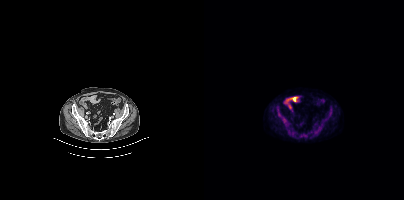
{"modality":"PSMA PET/CT","view":"axial","tracer":"18F","image_size":[404,200],"boxes_on":"pet_panel","coord_format":"x0,y0,x1,y1","lesion_bboxes":[[282,117,289,126],[277,106,281,116],[300,133,308,137],[328,108,332,118]]}